Left: CT. Right: PSMA PET, same axial level, 68Ga tracer. Acquired on Siemens Biograph mCT Flow 20. Slice 162 of 397. PET matrix 200×200, 4.1 mm in-plane voxel size.
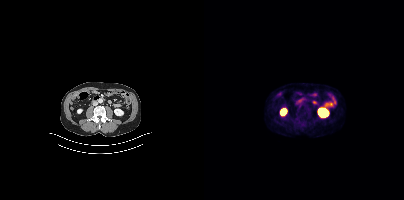
Negative for PSMA-avid disease on this slice.